modality: PSMA PET/CT | tracer: 18F-PSMA | view: axial
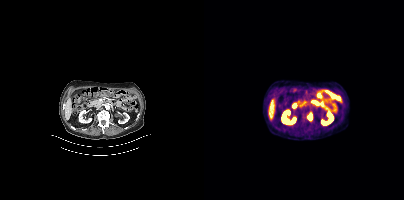
Coordinates are pixels of the whole 404×200 image, on the PET (right) panel. PSMA-avid tumor lesion bounding box (x0,y0,x1,y1): [307,114,311,120].